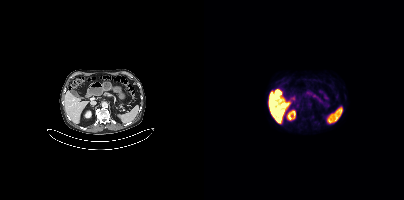
- Two-panel axial: CT | PSMA PET, 18F tracer
- acquired on Siemens Biograph mCT Flow 20
Findings: No tumor lesions annotated on this slice.